Technique: Paired axial CT (left) and PSMA PET (right), 18F tracer.
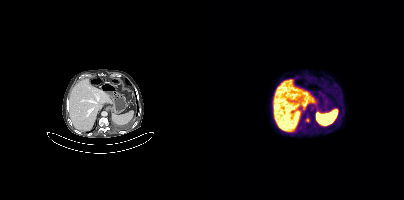
Findings: Coordinates are pixels of the whole 404×200 image, on the PET (right) panel. Small PSMA-avid foci (2 to 4 PET voxels across) near (center x, center y): (307, 120) / (300, 128).